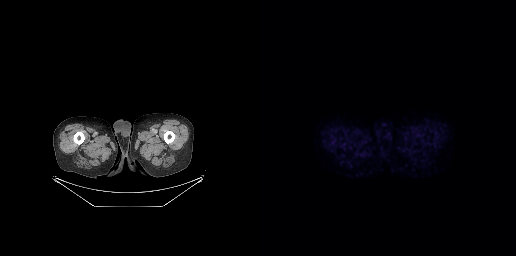
Left: CT. Right: PSMA PET, same axial level, 18F tracer. Slice 16 of 263. PET matrix 256×256, 2.7 mm in-plane voxel size. No PSMA-avid tumor lesions on this slice.